Technique: Paired axial CT (left) and PSMA PET (right), 18F tracer.
Note: Privacy masking over the head, with the pixels inside a rectangle set to black.
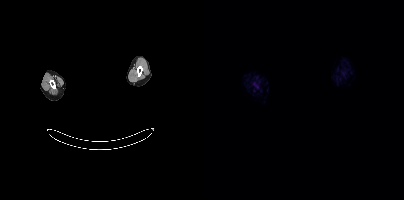
Findings: No tumor lesions annotated on this slice.